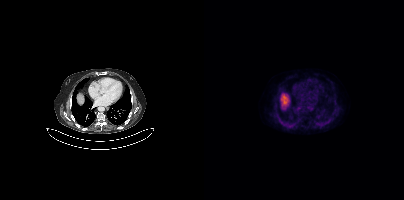
This slice has no annotated PSMA-avid lesion.
modality: PSMA PET/CT | tracer: [18F]PSMA-1007 | view: axial